Paired axial CT (left) and PSMA PET (right), [18F]PSMA-1007 tracer. Slice 163 of 165. A rectangular block over the head has been blanked out for de-identification.
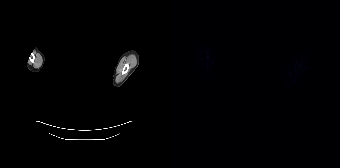
Negative for PSMA-avid disease on this slice.